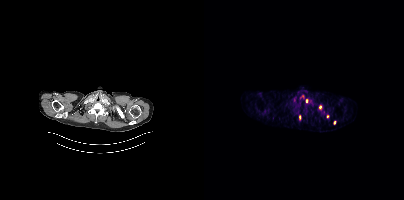
{"modality":"PSMA PET/CT","view":"axial","tracer":"68Ga-PSMA","image_size":[404,200],"boxes_on":"pet_panel","coord_format":"x0,y0,x1,y1","partial":true,"lesion_bboxes":[],"small_foci_centers":[[320,107],[306,100],[334,122],[327,116]]}